modality: PSMA PET/CT | tracer: 68Ga-PSMA | view: axial | PET matrix: 168×168
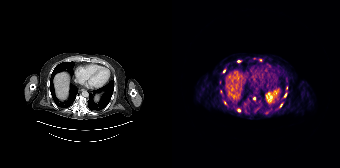
Coordinates are pixels of the whole 340×168 image, on the PET (right) panel. (showing 3 of 8 foci) Small PSMA-avid foci (2 to 4 PET voxels across) near (center x, center y): (239, 110) | (254, 98) | (285, 95).